Two-panel axial: CT | PSMA PET, 68Ga tracer. Acquired on Siemens Biograph 64-4R TruePoint.
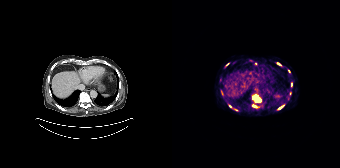
Coordinates are pixels of the whole 340×168 image, on the PET (right) panel. PSMA-avid tumor lesion bounding boxes (partial; 3 more foci not listed):
| # | x0 | y0 | x1 | y1 |
|---|---|---|---|---|
| 1 | 278 | 106 | 283 | 109 |
| 2 | 252 | 105 | 256 | 107 |
| 3 | 221 | 90 | 223 | 95 |
Small PSMA-avid foci (2 to 4 PET voxels across) near (center x, center y): (291, 84); (256, 96); (256, 100); (230, 106); (260, 101); (258, 106); (279, 64); (290, 93).